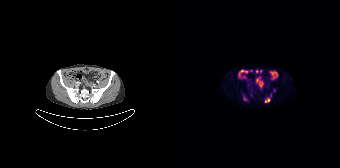
Coordinates are pixels of the whole 340×168 image, on the PET (right) panel. PSMA-avid tumor lesion bounding boxes (x0, y0)-(x1, y1): (265, 93)-(271, 102) | (243, 95)-(246, 100). Small PSMA-avid focus (2 to 4 PET voxels across) near (center x, center y): (274, 90).